Left: CT. Right: PSMA PET, same axial level, [18F]PSMA-1007 tracer. Acquired on Siemens Biograph mCT Flow 20.
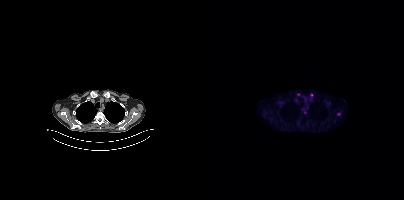
Coordinates are pixels of the whole 404×200 image, on the PET (right) panel. (showing 3 of 4 foci) Small PSMA-avid foci (2 to 4 PET voxels across) near (center x, center y): (338, 114); (311, 95); (304, 112).